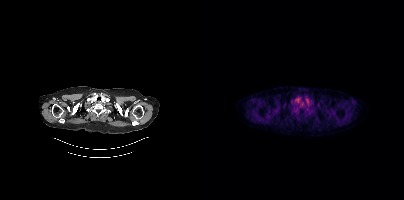
No tumor lesions annotated on this slice.
modality: PSMA PET/CT | tracer: 18F-PSMA | view: axial | PET matrix: 200×200